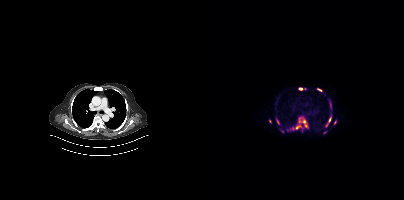
Technique: Two-panel axial: CT | PSMA PET, [68Ga]Ga-PSMA-11 tracer.
Findings: Coordinates are pixels of the whole 404×200 image, on the PET (right) panel. PSMA-avid tumor lesion bounding boxes (x0,y0,x1,y1): [292,120,307,129]; [329,100,331,105]; [276,118,279,122]; [318,88,322,91]; [326,121,329,126]. Small PSMA-avid foci (2 to 4 PET voxels across) near (center x, center y): (330, 117); (335, 122); (300, 88); (330, 108); (270, 121); (287, 130).